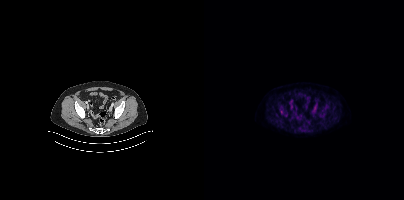
Two-panel axial: CT | PSMA PET, 18F-PSMA tracer. Slice 95 of 409. Coordinates are pixels of the whole 404×200 image, on the PET (right) panel. Small PSMA-avid focus (2 to 4 PET voxels across) near (center x, center y): (290, 105).